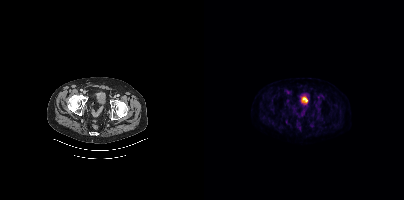
Negative for PSMA-avid disease on this slice. Two-panel axial: CT | PSMA PET, 18F tracer. Slice 90 of 462.